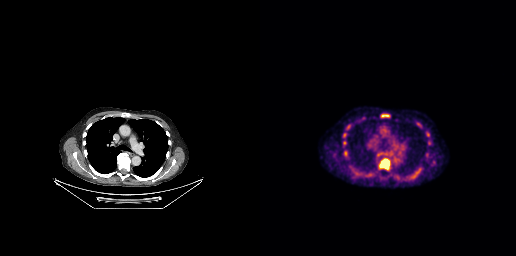
Findings: Coordinates are pixels of the whole 516×256 image, on the PET (right) panel. PSMA-avid tumor lesion bounding boxes (x1, y1, x2, y2): x1=379 y1=158 x2=390 y2=169; x1=381 y1=114 x2=389 y2=116.
- Paired axial CT (left) and PSMA PET (right), 18F tracer
- PET matrix 256×256, 2.7 mm in-plane voxel size